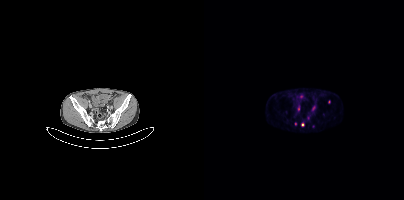
Coordinates are pixels of the whole 404×200 image, on the PET (right) panel. (showing 3 of 5 foci) PSMA-avid tumor lesion bounding box (x0,y0,x1,y1): [312,105,315,109]. Small PSMA-avid foci (2 to 4 PET voxels across) near (center x, center y): (302, 124), (298, 108). Left: CT. Right: PSMA PET, same axial level, 68Ga-PSMA tracer. Slice 88 of 409.